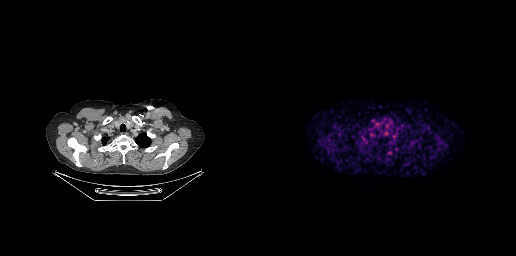
No PSMA-avid tumor lesions on this slice.
modality: PSMA PET/CT | tracer: 68Ga | view: axial | PET matrix: 256×256